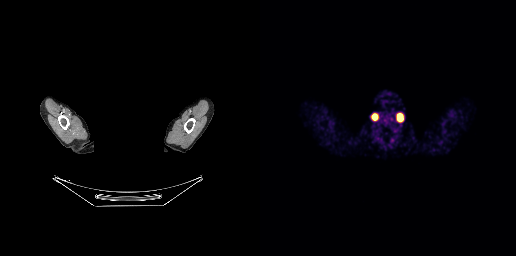
modality: PSMA PET/CT | tracer: 68Ga-PSMA | view: axial | PET matrix: 256×256 | deidentification: face masked with black rectangle
No PSMA-avid tumor lesions on this slice.